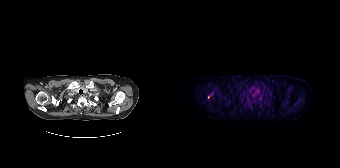
Only PSMA-avid lesion pieces thinner than 2 PET voxels on this slice (not listed).